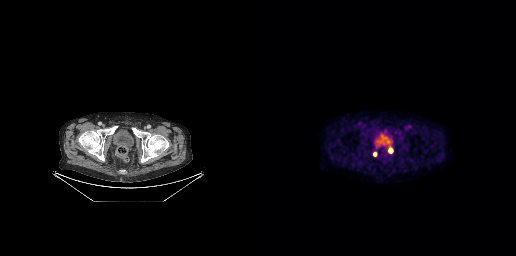
modality: PSMA PET/CT | tracer: 18F-PSMA | view: axial | PET matrix: 256×256
Coordinates are pixels of the whole 516×256 image, on the PET (right) panel. PSMA-avid tumor lesion bounding box (x1, y1, x2, y2): x1=389 y1=148 x2=392 y2=152. Small PSMA-avid focus (2 to 4 PET voxels across) near (center x, center y): (375, 154).